modality: PSMA PET/CT | tracer: [18F]PSMA-1007 | view: axial | PET matrix: 200×200
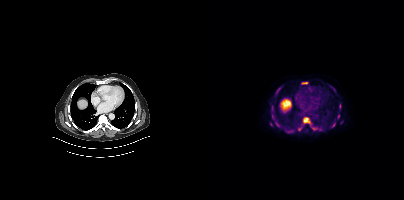
Coordinates are pixels of the whole 404×200 image, on the PET (right) panel. (showing 15 of 16 foci) PSMA-avid tumor lesion bounding boxes (x0,y0,x1,y1): [303,117,310,124] [271,105,274,114] [275,121,280,127] [276,87,281,92] [331,122,335,127] [330,86,335,92] [272,115,275,119] [302,82,307,84] [339,104,341,108] [289,130,293,132]. Small PSMA-avid foci (2 to 4 PET voxels across) near (center x, center y): (299, 128) (338, 116) (271, 124) (314, 128) (341, 122).